Paired axial CT (left) and PSMA PET (right), 68Ga-PSMA tracer. PET matrix 256×256, 2.7 mm in-plane voxel size.
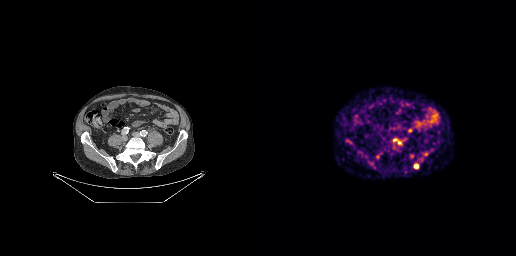
Coordinates are pixels of the whole 516×256 image, on the PET (right) panel. (showing 6 of 7 foci) PSMA-avid tumor lesion bounding box (x1, y1, x2, y2): x1=414 y1=164 x2=418 y2=168. Small PSMA-avid foci (2 to 4 PET voxels across) near (center x, center y): (425, 153) | (347, 140) | (393, 145) | (394, 139) | (399, 142).